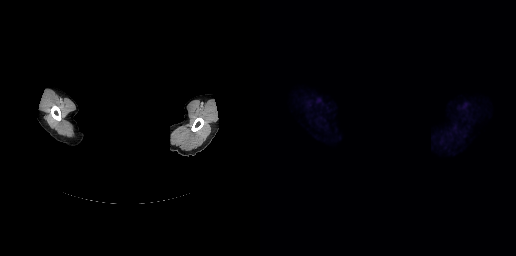
Findings: No tumor lesions annotated on this slice.
Technique: Left: CT. Right: PSMA PET, same axial level, 18F-PSMA tracer. acquired on GE Discovery 690.
Note: An anonymization step blacked out a rectangle over the head in this scan.